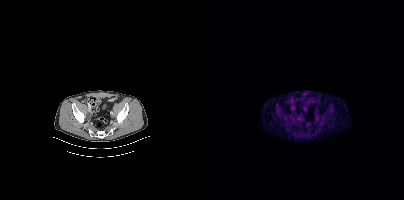
Left: CT. Right: PSMA PET, same axial level, [18F]PSMA-1007 tracer. Acquired on Siemens Biograph mCT Flow 20. Slice 92 of 448. Coordinates are pixels of the whole 404×200 image, on the PET (right) panel. Small PSMA-avid focus (2 to 4 PET voxels across) near (center x, center y): (290, 117).